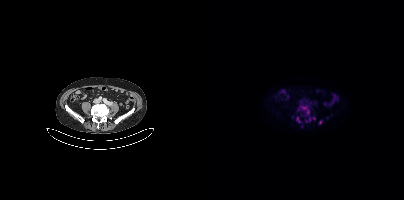
Coordinates are pixels of the whole 404×200 image, on the PET (right) panel. (showing 5 of 6 foci) PSMA-avid tumor lesion bounding boxes (x1, y1, x2, y2): x1=301 y1=106 x2=309 y2=114; x1=297 y1=117 x2=300 y2=122. Small PSMA-avid foci (2 to 4 PET voxels across) near (center x, center y): (320, 122); (314, 118); (309, 119).